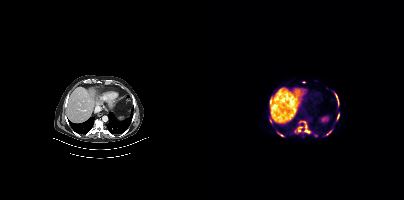
Findings: Coordinates are pixels of the whole 404×200 image, on the PET (right) panel. (showing 5 of 8 foci) PSMA-avid tumor lesion bounding boxes (x1, y1, x2, y2): x1=304 y1=125 x2=309 y2=133 / x1=298 y1=127 x2=302 y2=131 / x1=327 y1=131 x2=331 y2=134. Small PSMA-avid foci (2 to 4 PET voxels across) near (center x, center y): (282, 135) / (336, 96).
Technique: Left: CT. Right: PSMA PET, same axial level, 18F tracer. slice position z = 78 mm.